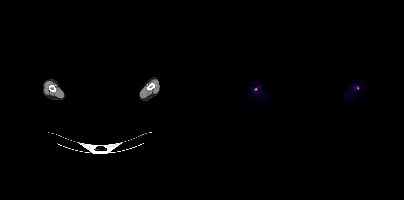
modality: PSMA PET/CT | tracer: [18F]PSMA-1007 | view: axial | PET matrix: 200×200 | de-identification: head region blanked (face removed)
Coordinates are pixels of the whole 404×200 image, on the PET (right) panel. Small PSMA-avid foci (2 to 4 PET voxels across) near (center x, center y): (357, 87) | (255, 89).